Technique: Left: CT. Right: PSMA PET, same axial level, 18F-PSMA tracer. slice position z = -1204 mm.
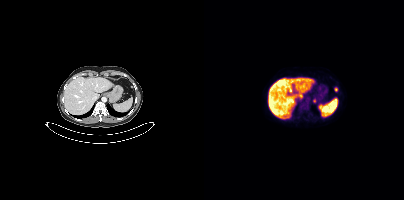
Findings: Coordinates are pixels of the whole 404×200 image, on the PET (right) panel. PSMA-avid tumor lesion bounding box (x0, y0)-(x1, y1): (334, 87)-(337, 91). Small PSMA-avid focus (2 to 4 PET voxels across) near (center x, center y): (314, 100).